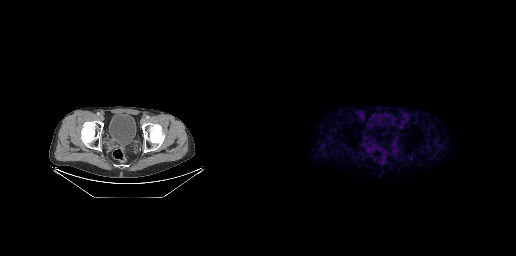
No tumor lesions annotated on this slice.